- Two-panel axial: CT | PSMA PET, 18F-PSMA tracer
- acquired on Siemens Biograph mCT Flow 20
- slice position z = -721 mm
- PET matrix 200×200, 4.1 mm in-plane voxel size
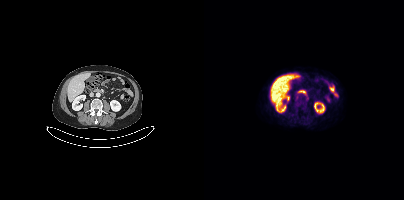
Findings: No tumor lesions annotated on this slice.